Technique: Two-panel axial: CT | PSMA PET, 18F-PSMA tracer. acquired on Siemens Biograph mCT Flow 20. PET matrix 200×200, 4.1 mm in-plane voxel size.
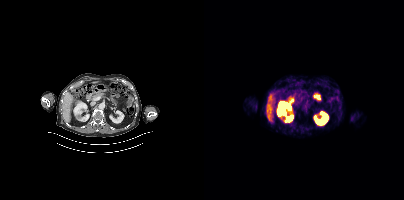
Findings: This slice has no annotated PSMA-avid lesion.